- Left: CT. Right: PSMA PET, same axial level, 68Ga-PSMA tracer
- acquired on Siemens Biograph 64-4R TruePoint
- slice 69 of 195
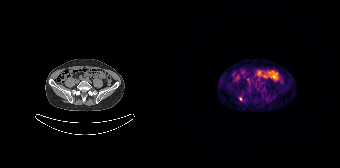
Findings: Coordinates are pixels of the whole 340×168 image, on the PET (right) panel. Small PSMA-avid focus (2 to 4 PET voxels across) near (center x, center y): (240, 98).